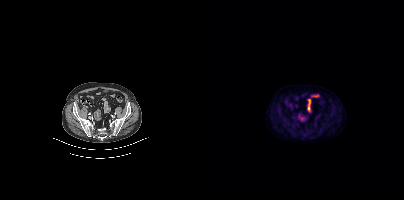
{"modality":"PSMA PET/CT","view":"axial","tracer":"18F","image_size":[404,200],"boxes_on":"pet_panel","coord_format":"x0,y0,x1,y1","psma_avid_lesions":false}